Technique: Two-panel axial: CT | PSMA PET, [18F]PSMA-1007 tracer. slice 90 of 407. PET matrix 200×200, 4.1 mm in-plane voxel size.
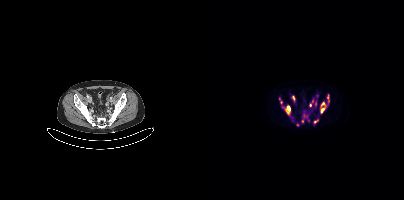
Findings: Coordinates are pixels of the whole 404×200 image, on the PET (right) panel. (showing 12 of 13 foci) PSMA-avid tumor lesion bounding boxes (x0, y0)-(x1, y1): (320, 102)-(325, 113); (286, 106)-(290, 112); (292, 95)-(295, 101); (279, 99)-(282, 104); (303, 115)-(309, 121); (327, 94)-(329, 99); (315, 101)-(316, 105). Small PSMA-avid foci (2 to 4 PET voxels across) near (center x, center y): (315, 121); (302, 120); (310, 105); (312, 101); (297, 124).